Left: CT. Right: PSMA PET, same axial level, 18F-PSMA tracer. Slice position z = -712 mm. PET matrix 256×256, 2.7 mm in-plane voxel size.
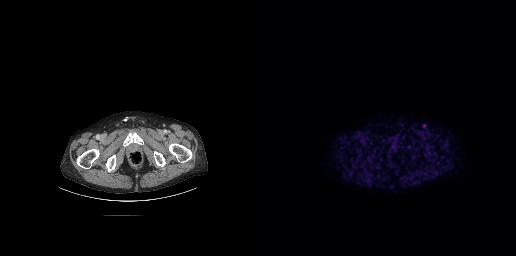
This slice has no annotated PSMA-avid lesion.